Left: CT. Right: PSMA PET, same axial level, 18F-PSMA tracer. Slice position z = -10 mm. PET matrix 200×200, 4.1 mm in-plane voxel size.
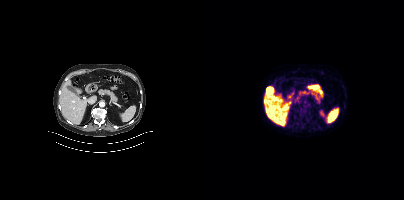
No PSMA-avid tumor lesions on this slice.